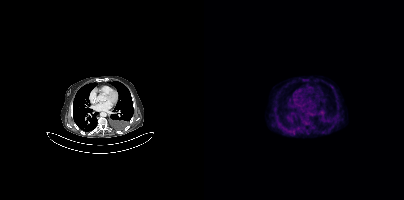
Coordinates are pixels of the whole 404×200 image, on the PET (right) panel. Small PSMA-avid focus (2 to 4 PET voxels across) near (center x, center y): (323, 132).